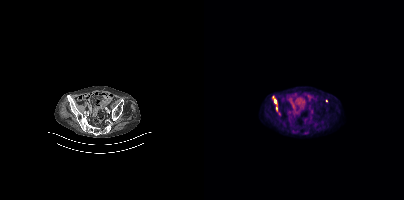
Paired axial CT (left) and PSMA PET (right), 18F-PSMA tracer. Slice position z = -1460 mm. PET matrix 200×200, 4.1 mm in-plane voxel size.
Coordinates are pixels of the whole 404×200 image, on the PET (right) panel. PSMA-avid tumor lesion bounding boxes (partial; 1 more focus not listed):
| # | x0 | y0 | x1 | y1 |
|---|---|---|---|---|
| 1 | 274 | 99 | 276 | 103 |
Small PSMA-avid focus (2 to 4 PET voxels across) near (center x, center y): (276, 108).